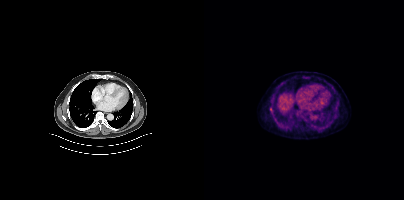
Left: CT. Right: PSMA PET, same axial level, 18F tracer. PET matrix 200×200, 4.1 mm in-plane voxel size. Coordinates are pixels of the whole 404×200 image, on the PET (right) panel. PSMA-avid tumor lesion bounding box (x0, y0)-(x1, y1): (270, 107)-(273, 111).